- Two-panel axial: CT | PSMA PET, 18F-PSMA tracer
- slice position z = -1316 mm
- PET matrix 200×200, 4.1 mm in-plane voxel size
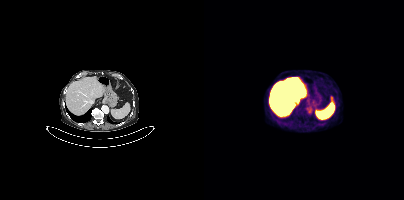
Findings: No PSMA-avid tumor lesions on this slice.